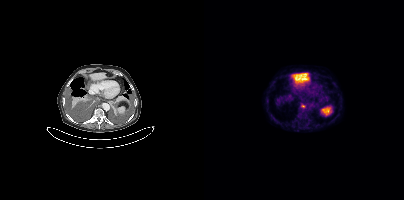
{"modality":"PSMA PET/CT","view":"axial","tracer":"18F","image_size":[404,200],"boxes_on":"pet_panel","coord_format":"x0,y0,x1,y1","lesion_bboxes":[[301,104,305,107]]}